- Two-panel axial: CT | PSMA PET, 18F tracer
- PET matrix 200×200, 4.1 mm in-plane voxel size
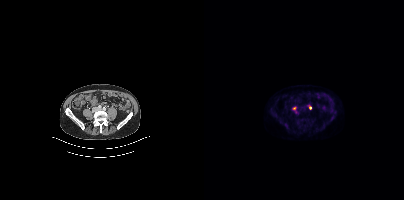
Findings: Coordinates are pixels of the whole 404×200 image, on the PET (right) panel. (showing 1 of 2 foci) Small PSMA-avid focus (2 to 4 PET voxels across) near (center x, center y): (310, 107).